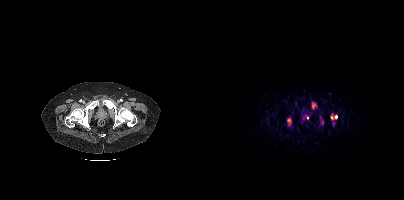
modality: PSMA PET/CT | tracer: 68Ga-PSMA | view: axial
Coordinates are pixels of the whole 404×200 image, on the PET (right) panel. PSMA-avid tumor lesion bounding box (x1, y1, x2, y2): x1=312 y1=102 x2=317 y2=108. Small PSMA-avid foci (2 to 4 PET voxels across) near (center x, center y): (336, 116) / (322, 123) / (331, 117) / (289, 120) / (307, 117).